Technique: Paired axial CT (left) and PSMA PET (right), 18F-PSMA tracer. slice position z = -1032 mm. PET matrix 200×200, 4.1 mm in-plane voxel size.
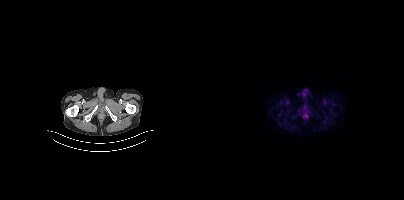
Findings: This slice has no annotated PSMA-avid lesion.